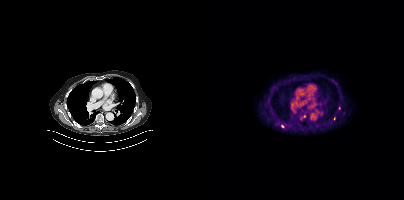
modality: PSMA PET/CT | tracer: 18F | view: axial
Coordinates are pixels of the whole 404×200 image, on the PET (right) panel. (showing 3 of 4 foci) PSMA-avid tumor lesion bounding box (x0, y0)-(x1, y1): (301, 115)-(305, 119). Small PSMA-avid foci (2 to 4 PET voxels across) near (center x, center y): (282, 126) | (334, 118).